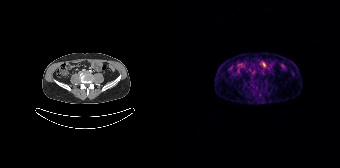
This slice has no annotated PSMA-avid lesion.